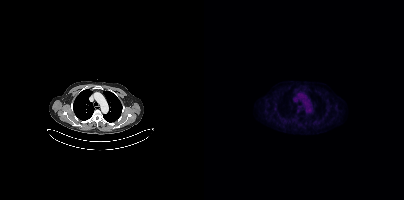
Left: CT. Right: PSMA PET, same axial level, 18F-PSMA tracer. Acquired on Siemens Biograph mCT Flow 20. Slice 283 of 375. PET matrix 200×200, 4.1 mm in-plane voxel size. Negative for PSMA-avid disease on this slice.